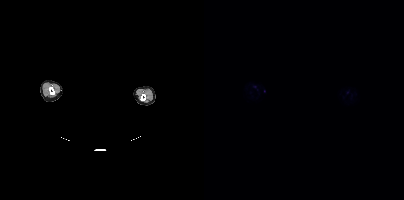
Findings: No tumor lesions annotated on this slice.
Technique: Two-panel axial: CT | PSMA PET, [18F]PSMA-1007 tracer. acquired on Siemens Biograph mCT Flow 20. PET matrix 200×200, 4.1 mm in-plane voxel size.
Note: The head region is masked for de-identification.